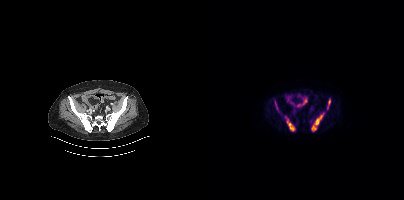
Technique: Left: CT. Right: PSMA PET, same axial level, 18F tracer. slice position z = -1420 mm.
Findings: Coordinates are pixels of the whole 404×200 image, on the PET (right) panel. PSMA-avid tumor lesion bounding boxes (x0,y0,x1,y1): [311,113,324,131] [286,118,295,131] [327,99,330,108] [275,102,277,109].